modality: PSMA PET/CT | tracer: 18F | view: axial
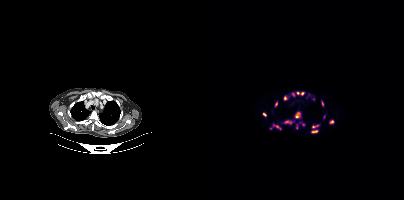
Coordinates are pixels of the whole 404×200 image, on the PET (right) panel. (showing 15 of 18 foci) PSMA-avid tumor lesion bounding boxes (x0, y0)-(x1, y1): (295, 112)-(300, 118) / (284, 120)-(292, 124) / (270, 124)-(281, 129) / (311, 130)-(318, 133) / (283, 95)-(287, 100) / (329, 120)-(334, 123) / (312, 124)-(319, 128) / (263, 112)-(266, 116) / (321, 101)-(323, 106) / (275, 102)-(277, 106) / (296, 124)-(297, 128). Small PSMA-avid foci (2 to 4 PET voxels across) near (center x, center y): (302, 93) / (298, 93) / (293, 94) / (323, 117).